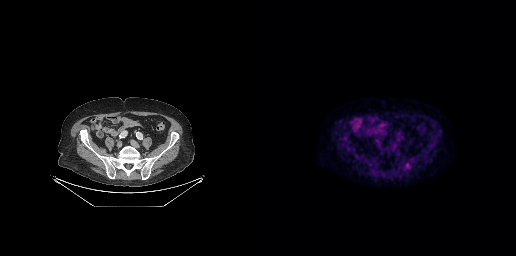
- Two-panel axial: CT | PSMA PET, 18F-PSMA tracer
- PET matrix 256×256, 2.7 mm in-plane voxel size
Findings: Coordinates are pixels of the whole 516×256 image, on the PET (right) panel. (showing 1 of 2 foci) Small PSMA-avid focus (2 to 4 PET voxels across) near (center x, center y): (407, 164).